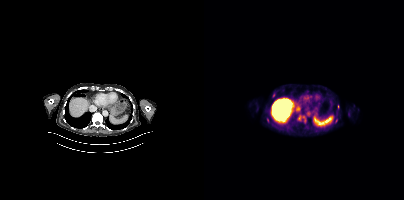
{"modality":"PSMA PET/CT","view":"axial","tracer":"[18F]PSMA-1007","image_size":[404,200],"boxes_on":"pet_panel","coord_format":"x0,y0,x1,y1","partial":true,"lesion_bboxes":[]}